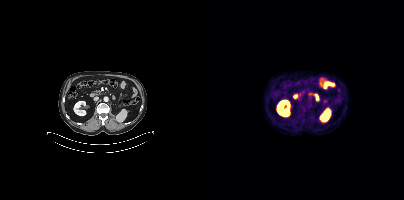
This slice has no annotated PSMA-avid lesion. Left: CT. Right: PSMA PET, same axial level, 68Ga tracer. Slice 203 of 433.